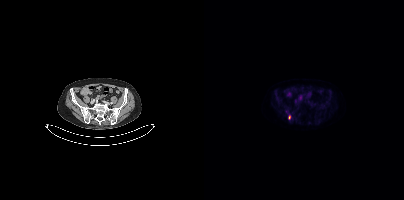
Paired axial CT (left) and PSMA PET (right), 18F tracer. Acquired on Siemens Biograph mCT Flow 20. Slice 126 of 421. Only PSMA-avid lesion pieces thinner than 2 PET voxels on this slice (not listed).